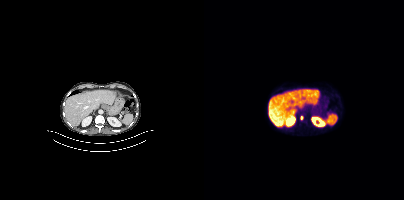
Technique: Left: CT. Right: PSMA PET, same axial level, [18F]PSMA-1007 tracer.
Findings: Coordinates are pixels of the whole 404×200 image, on the PET (right) panel. Small PSMA-avid focus (2 to 4 PET voxels across) near (center x, center y): (301, 117).